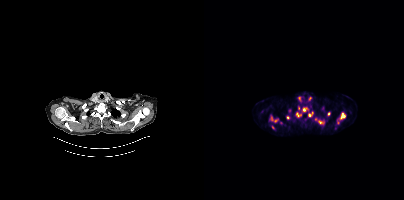
Coordinates are pixels of the whole 404×200 image, on the PET (right) panel. (showing 11 of 14 foci) PSMA-avid tumor lesion bounding boxes (x1, y1, x2, y2): x1=270 y1=115 x2=278 y2=122 / x1=340 y1=112 x2=345 y2=119 / x1=295 y1=112 x2=301 y2=117 / x1=308 y1=112 x2=312 y2=116 / x1=318 y1=120 x2=323 y2=123. Small PSMA-avid foci (2 to 4 PET voxels across) near (center x, center y): (304, 109) / (287, 117) / (329, 113) / (273, 127) / (289, 110) / (280, 122).